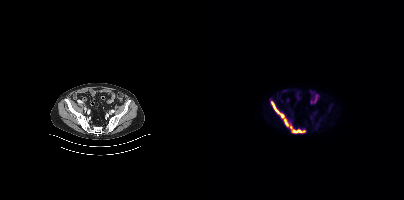
Coordinates are pixels of the whole 404×200 image, on the PET (right) panel. PSMA-avid tumor lesion bounding boxes:
| # | x0 | y0 | x1 | y1 |
|---|---|---|---|---|
| 1 | 272 | 102 | 288 | 125 |
| 2 | 292 | 130 | 305 | 132 |
Small PSMA-avid focus (2 to 4 PET voxels across) near (center x, center y): (290, 127).
Left: CT. Right: PSMA PET, same axial level, 18F tracer. Slice position z = -852 mm.